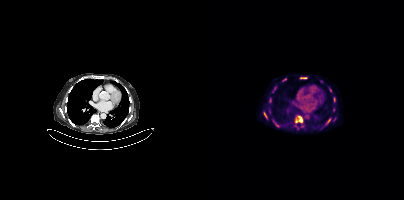
modality: PSMA PET/CT | tracer: 18F | view: axial
Coordinates are pixels of the whole 404×200 image, on the PET (right) panel. (showing 8 of 11 foci) PSMA-avid tumor lesion bounding boxes (x1, y1, x2, y2): x1=295 y1=116 x2=302 y2=122 / x1=300 y1=77 x2=306 y2=78 / x1=264 y1=112 x2=267 y2=118 / x1=333 y1=97 x2=335 y2=102 / x1=327 y1=118 x2=330 y2=123. Small PSMA-avid foci (2 to 4 PET voxels across) near (center x, center y): (284, 79) / (275, 88) / (330, 89).